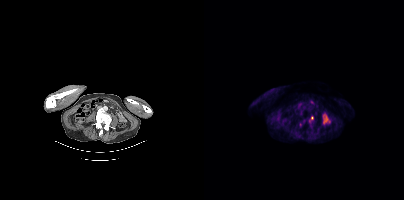
Coordinates are pixels of the whole 404×200 image, on the PET (right) panel. Small PSMA-avid foci (2 to 4 PET voxels across) near (center x, center y): (312, 118); (300, 124).